Technique: Two-panel axial: CT | PSMA PET, 18F-PSMA tracer. slice position z = -1156 mm.
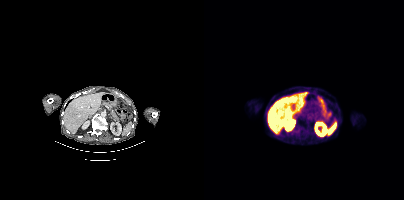
Findings: This slice has no annotated PSMA-avid lesion.